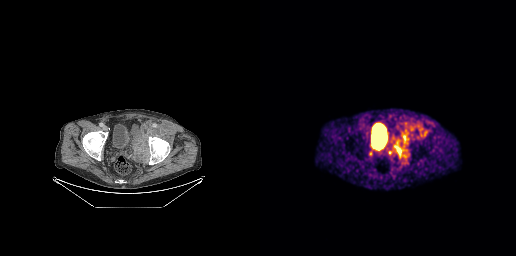
- Paired axial CT (left) and PSMA PET (right), 68Ga-PSMA tracer
Findings: Coordinates are pixels of the whole 516×256 image, on the PET (right) panel. PSMA-avid tumor lesion bounding boxes (x1, y1, x2, y2): x1=392 y1=135 x2=409 y2=156 / x1=417 y1=125 x2=426 y2=135.